Left: CT. Right: PSMA PET, same axial level, 18F tracer. PET matrix 200×200, 4.1 mm in-plane voxel size.
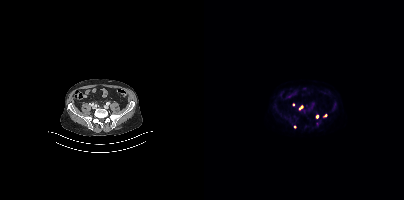
Coordinates are pixels of the whole 404×200 image, on the PET (right) panel. (showing 1 of 5 foci) Small PSMA-avid focus (2 to 4 PET voxels across) near (center x, center y): (301, 106).